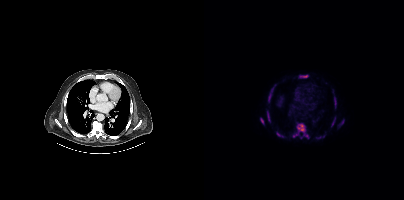
{"modality":"PSMA PET/CT","view":"axial","tracer":"[18F]PSMA-1007","image_size":[404,200],"boxes_on":"pet_panel","coord_format":"x0,y0,x1,y1","partial":true,"lesion_bboxes":[[292,123,308,138],[268,92,271,102],[334,96,336,108],[276,132,283,137],[300,75,308,77],[331,117,335,126],[340,120,344,124]],"small_foci_centers":[[267,112],[274,85],[319,137],[323,136]]}